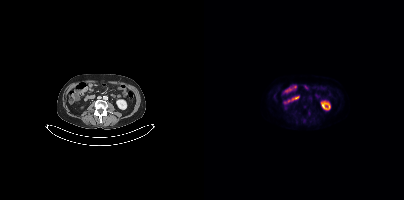
Findings: No PSMA-avid tumor lesions on this slice.
Technique: Paired axial CT (left) and PSMA PET (right), [18F]PSMA-1007 tracer.